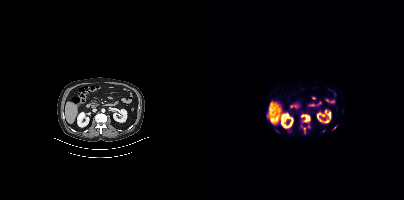
Technique: Paired axial CT (left) and PSMA PET (right), 18F-PSMA tracer. slice position z = -44 mm. PET matrix 200×200, 4.1 mm in-plane voxel size.
Findings: Coordinates are pixels of the whole 404×200 image, on the PET (right) panel. (showing 2 of 5 foci) PSMA-avid tumor lesion bounding box (x1, y1, x2, y2): x1=302 y1=115 x2=309 y2=121. Small PSMA-avid focus (2 to 4 PET voxels across) near (center x, center y): (304, 131).